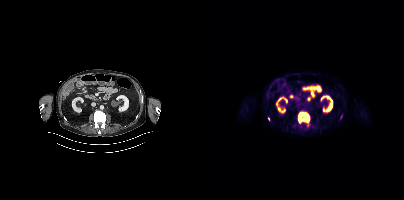
{"modality":"PSMA PET/CT","view":"axial","tracer":"[18F]PSMA-1007","image_size":[404,200],"boxes_on":"pet_panel","coord_format":"x0,y0,x1,y1","lesion_bboxes":[[298,112,309,122]],"small_foci_centers":[[341,116],[268,118]]}